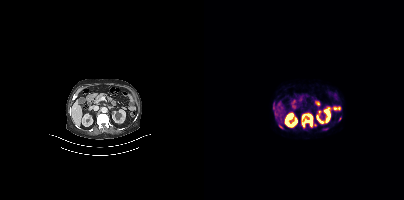
{"modality":"PSMA PET/CT","view":"axial","tracer":"[68Ga]Ga-PSMA-11","image_size":[404,200],"boxes_on":"pet_panel","coord_format":"x0,y0,x1,y1","partial":true,"lesion_bboxes":[[301,113,316,127]],"small_foci_centers":[[274,107],[324,129],[280,125],[340,119]]}